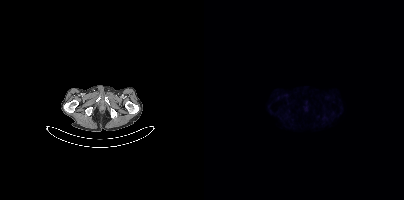
No tumor lesions annotated on this slice.